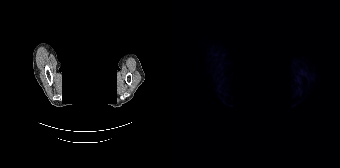
Left: CT. Right: PSMA PET, same axial level, 18F tracer. Slice 144 of 165. PET matrix 168×168, 4.1 mm in-plane voxel size. Head region blanked for anonymization (face removed). No PSMA-avid tumor lesions on this slice.